Two-panel axial: CT | PSMA PET, [18F]PSMA-1007 tracer. Slice position z = -1404 mm. PET matrix 200×200, 4.1 mm in-plane voxel size.
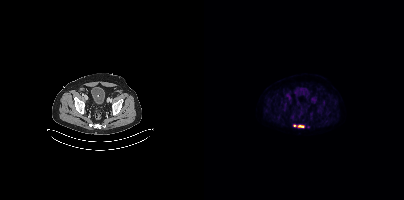
Coordinates are pixels of the whole 404×200 image, on the PET (right) panel. PSMA-avid tumor lesion bounding boxes:
| # | x0 | y0 | x1 | y1 |
|---|---|---|---|---|
| 1 | 293 | 124 | 304 | 127 |